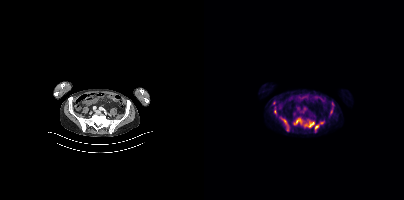
Coordinates are pixels of the whole 404×200 image, on the PET (right) panel. (showing 6 of 8 foci) PSMA-avid tumor lesion bounding boxes (x0,y0,x1,y1): [304,120,314,127]; [283,120,289,131]; [294,119,302,124]. Small PSMA-avid foci (2 to 4 PET voxels across) near (center x, center y): (275, 111); (316, 127); (321, 122).